Paired axial CT (left) and PSMA PET (right), [18F]PSMA-1007 tracer. Slice position z = -780 mm.
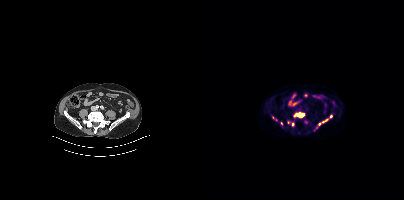
Coordinates are pixels of the whole 404×200 image, on the PET (right) panel. (showing 7 of 9 foci) PSMA-avid tumor lesion bounding boxes (x1, y1, x2, y2): x1=296 y1=113 x2=304 y2=117; x1=326 y1=114 x2=332 y2=120; x1=272 y1=116 x2=277 y2=120. Small PSMA-avid foci (2 to 4 PET voxels across) near (center x, center y): (292, 124); (281, 123); (319, 123); (322, 121).